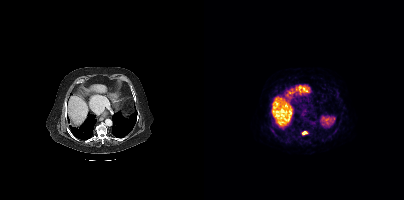
Coordinates are pixels of the whole 404×200 image, on the PET (right) panel. PSMA-avid tumor lesion bounding box (x0,y0,x1,y1): [302,131,307,134].